Paired axial CT (left) and PSMA PET (right), 18F tracer. Slice position z = -666 mm.
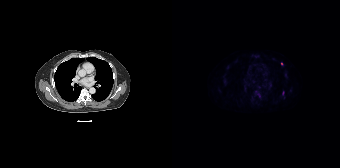
Coordinates are pixels of the whole 340×168 image, on the PET (right) panel. Small PSMA-avid focus (2 to 4 PET voxels across) near (center x, center y): (281, 63).